Technique: Left: CT. Right: PSMA PET, same axial level, [18F]PSMA-1007 tracer. acquired on Siemens Biograph mCT Flow 20. PET matrix 200×200, 4.1 mm in-plane voxel size.
Note: Privacy masking, with the pixels inside a rectangle set to black.
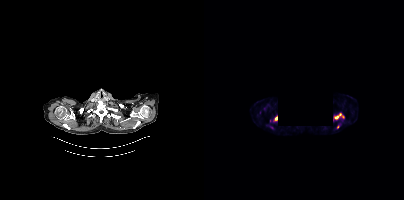
Findings: Coordinates are pixels of the whole 404×200 image, on the PET (right) panel. (showing 4 of 5 foci) PSMA-avid tumor lesion bounding boxes (x0, y0)-(x1, y1): (334, 113)-(344, 119) / (273, 115)-(277, 121). Small PSMA-avid foci (2 to 4 PET voxels across) near (center x, center y): (264, 108) / (337, 126).